Technique: Two-panel axial: CT | PSMA PET, 18F tracer. acquired on Siemens Biograph mCT Flow 20. PET matrix 200×200, 4.1 mm in-plane voxel size.
Note: Facial anatomy redacted by setting a rectangular region of the head to black.
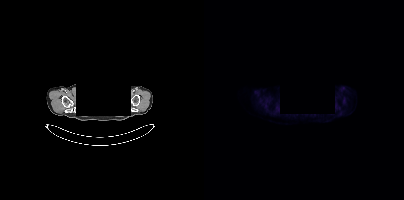
Findings: This slice has no annotated PSMA-avid lesion.